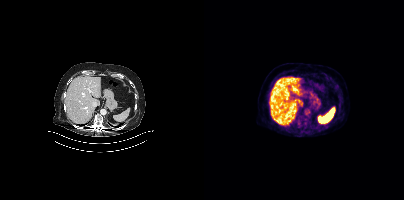
{"modality":"PSMA PET/CT","view":"axial","tracer":"[18F]PSMA-1007","image_size":[404,200],"boxes_on":"pet_panel","coord_format":"x0,y0,x1,y1","partial":true,"lesion_bboxes":[]}